Left: CT. Right: PSMA PET, same axial level, [18F]PSMA-1007 tracer. PET matrix 200×200, 4.1 mm in-plane voxel size.
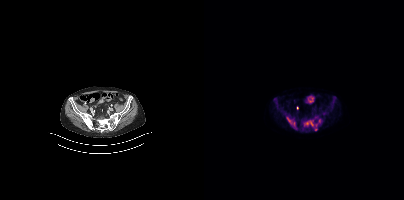
Coordinates are pixels of the whole 404×200 image, on the PET (right) panel. PSMA-avid tumor lesion bounding boxes (partial; 1 more focus not listed):
| # | x0 | y0 | x1 | y1 |
|---|---|---|---|---|
| 1 | 305 | 119 | 317 | 130 |
| 2 | 274 | 99 | 278 | 108 |
| 3 | 287 | 118 | 293 | 122 |
| 4 | 317 | 119 | 321 | 123 |